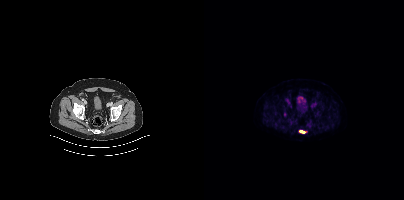
{"modality":"PSMA PET/CT","view":"axial","tracer":"[18F]PSMA-1007","image_size":[404,200],"boxes_on":"pet_panel","coord_format":"x0,y0,x1,y1","lesion_bboxes":[[299,130,305,132]]}